modality: PSMA PET/CT | tracer: [18F]PSMA-1007 | view: axial
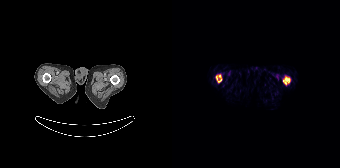
Coordinates are pixels of the whole 340×168 image, on the PET (right) panel. PSMA-avid tumor lesion bounding boxes (x1, y1, x2, y2): x1=283 y1=76 x2=290 y2=85; x1=216 y1=74 x2=221 y2=82.